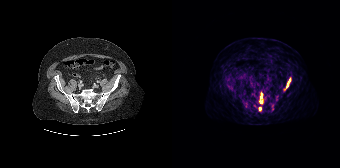
Left: CT. Right: PSMA PET, same axial level, [68Ga]Ga-PSMA-11 tracer. Acquired on Siemens Biograph 64-4R TruePoint. Coordinates are pixels of the whole 340×168 image, on the PET (right) panel. PSMA-avid tumor lesion bounding boxes (x0, y0)-(x1, y1): (285, 78)-(290, 89); (260, 93)-(262, 98). Small PSMA-avid foci (2 to 4 PET voxels across) near (center x, center y): (260, 101); (260, 108).